Paired axial CT (left) and PSMA PET (right), 18F tracer. Slice position z = -397 mm. PET matrix 200×200, 4.1 mm in-plane voxel size.
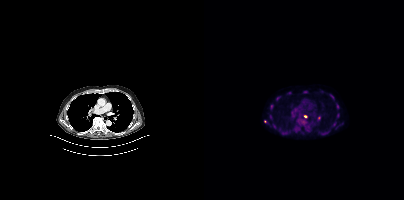
Coordinates are pixels of the whole 404×200 image, on the PET (right) panel. PSMA-avid tumor lesion bounding boxes (partial; 1 more focus not listed):
| # | x0 | y0 | x1 | y1 |
|---|---|---|---|---|
| 1 | 336 | 103 | 339 | 109 |
| 2 | 330 | 94 | 334 | 99 |
| 3 | 303 | 90 | 307 | 93 |
| 4 | 287 | 92 | 291 | 94 |
| 5 | 337 | 113 | 339 | 117 |
Small PSMA-avid foci (2 to 4 PET voxels across) near (center x, center y): (277, 98); (265, 121); (271, 106); (270, 116); (305, 116); (274, 126).